modality: PSMA PET/CT | tracer: [18F]PSMA-1007 | view: axial
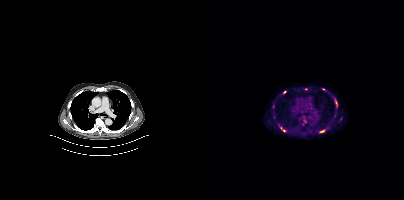
Coordinates are pixels of the whole 404×200 image, on the PET (right) panel. (showing 5 of 7 foci) PSMA-avid tumor lesion bounding boxes (x1, y1, x2, y2): x1=280 y1=127 x2=285 y2=131; x1=320 y1=130 x2=324 y2=132; x1=336 y1=101 x2=337 y2=105. Small PSMA-avid foci (2 to 4 PET voxels across) near (center x, center y): (284, 92); (304, 121).